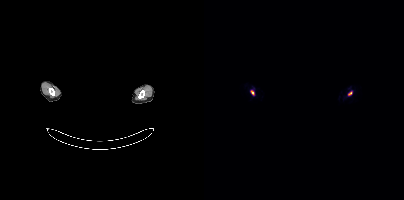
{"modality":"PSMA PET/CT","view":"axial","tracer":"[68Ga]Ga-PSMA-11","image_size":[404,200],"boxes_on":"pet_panel","coord_format":"x0,y0,x1,y1","lesion_bboxes":[],"small_foci_centers":[[349,93],[252,92]],"deidentification":"face masked with black rectangle"}